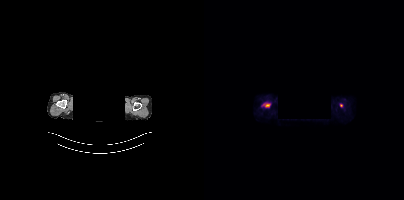
{"modality":"PSMA PET/CT","view":"axial","tracer":"18F-PSMA","image_size":[404,200],"boxes_on":"pet_panel","coord_format":"x0,y0,x1,y1","lesion_bboxes":[[263,102,270,107]],"small_foci_centers":[[341,105]],"deidentification":"face masked with black rectangle"}